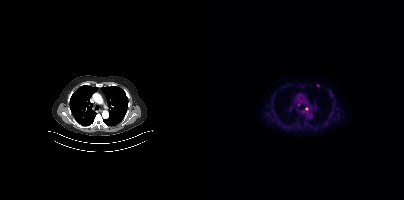
Coordinates are pixels of the whole 404×200 image, on the PET (right) panel. Small PSMA-avid foci (2 to 4 PET voxels across) near (center x, center y): (306, 108), (299, 104), (318, 85).